Paired axial CT (left) and PSMA PET (right), [18F]PSMA-1007 tracer. Slice position z = -863 mm. PET matrix 200×200, 4.1 mm in-plane voxel size.
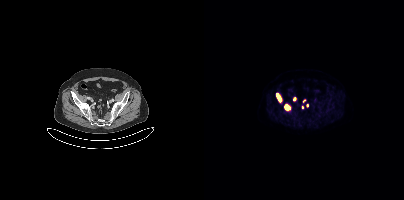
Coordinates are pixels of the whole 404×200 image, on the PET (right) panel. PSMA-avid tumor lesion bounding boxes:
| # | x0 | y0 | x1 | y1 |
|---|---|---|---|---|
| 1 | 285 | 105 | 289 | 110 |
| 2 | 276 | 93 | 280 | 101 |
Small PSMA-avid foci (2 to 4 PET voxels across) near (center x, center y): (294, 99); (307, 105); (302, 107); (304, 100).